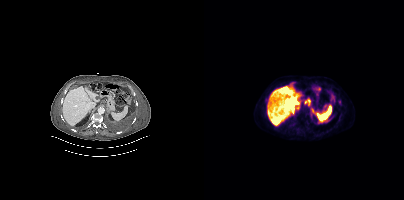
Technique: Two-panel axial: CT | PSMA PET, 18F-PSMA tracer. acquired on Siemens Biograph mCT Flow 20.
Findings: Coordinates are pixels of the whole 404×200 image, on the PET (right) panel. PSMA-avid tumor lesion bounding box (x1, y1, x2, y2): x1=304 y1=98 x2=310 y2=105. Small PSMA-avid focus (2 to 4 PET voxels across) near (center x, center y): (339, 102).